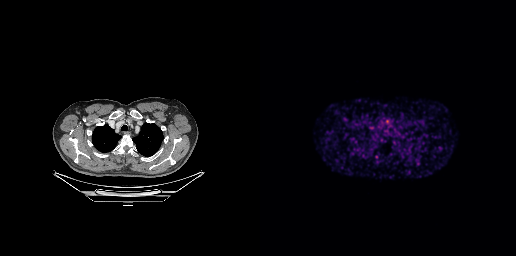
Negative for PSMA-avid disease on this slice. Two-panel axial: CT | PSMA PET, [68Ga]Ga-PSMA-11 tracer. PET matrix 256×256, 2.7 mm in-plane voxel size.